Two-panel axial: CT | PSMA PET, 18F-PSMA tracer. PET matrix 200×200, 4.1 mm in-plane voxel size.
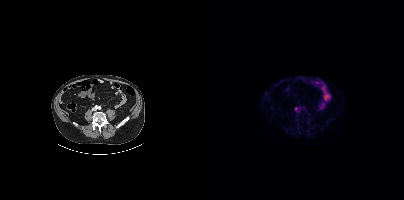
Coordinates are pixels of the whole 404×200 image, on the PET (right) panel. Small PSMA-avid focus (2 to 4 PET voxels across) near (center x, center y): (296, 108).